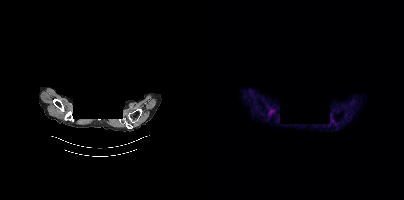
Negative for PSMA-avid disease on this slice. The head region is masked for de-identification. Two-panel axial: CT | PSMA PET, [68Ga]Ga-PSMA-11 tracer. Acquired on Siemens Biograph mCT Flow 20. Slice 356 of 405.